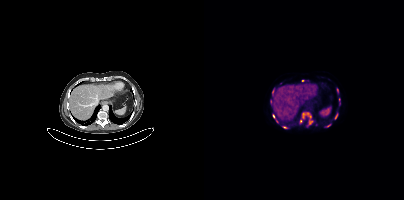
modality: PSMA PET/CT | tracer: 18F | view: axial | PET matrix: 200×200
Coordinates are pixels of the whole 404×200 image, on the PET (right) panel. (showing 9 of 11 foci) PSMA-avid tumor lesion bounding boxes (x0,y0,x1,y1): [302,113,308,118]; [309,120,312,124]; [325,124,330,127]; [337,88,338,92]. Small PSMA-avid foci (2 to 4 PET voxels across) near (center x, center y): (273, 91); (303, 80); (336, 116); (273, 116); (300, 121).